Technique: Paired axial CT (left) and PSMA PET (right), [18F]PSMA-1007 tracer. acquired on Siemens Biograph mCT Flow 20.
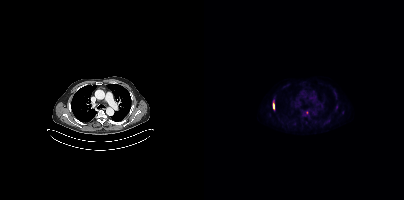
Findings: Coordinates are pixels of the whole 404×200 image, on the PET (right) panel. PSMA-avid tumor lesion bounding box (x0,y0,x1,y1): [273,101,274,108]. Small PSMA-avid focus (2 to 4 PET voxels across) near (center x, center y): (307, 112).